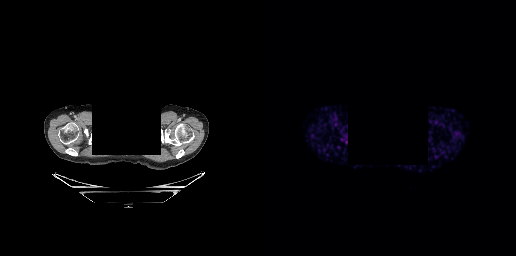
No tumor lesions annotated on this slice. Two-panel axial: CT | PSMA PET, 68Ga tracer. The face region was removed for patient privacy by blanking a rectangle over the head.